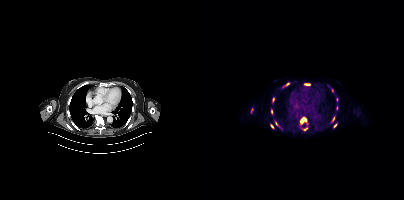
Coordinates are pixels of the whole 404×200 image, on the PET (right) panel. PSMA-avid tumor lesion bounding boxes (partial; 1 more focus not listed):
| # | x0 | y0 | x1 | y1 |
|---|---|---|---|---|
| 1 | 300 | 117 | 306 | 123 |
| 2 | 304 | 83 | 310 | 85 |
| 3 | 334 | 123 | 337 | 127 |
| 4 | 285 | 83 | 289 | 85 |
| 5 | 332 | 117 | 334 | 122 |
| 6 | 271 | 124 | 273 | 128 |
| 7 | 251 | 108 | 253 | 112 |
Small PSMA-avid foci (2 to 4 PET voxels across) near (center x, center y): (271, 111); (276, 123); (273, 99); (305, 129); (336, 108); (332, 90).
Left: CT. Right: PSMA PET, same axial level, 18F-PSMA tracer.